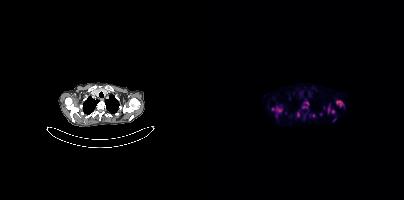
Paired axial CT (left) and PSMA PET (right), [18F]PSMA-1007 tracer. Acquired on Siemens Biograph mCT Flow 20. PET matrix 200×200, 4.1 mm in-plane voxel size.
Coordinates are pixels of the whole 404×200 image, on the PET (right) panel. PSMA-avid tumor lesion bounding boxes (partial; 1 more focus not listed):
| # | x0 | y0 | x1 | y1 |
|---|---|---|---|---|
| 1 | 272 | 106 | 282 | 116 |
| 2 | 336 | 100 | 343 | 106 |
| 3 | 327 | 105 | 334 | 113 |
| 4 | 302 | 106 | 307 | 108 |
| 5 | 297 | 112 | 299 | 116 |
Small PSMA-avid foci (2 to 4 PET voxels across) near (center x, center y): (307, 103); (320, 114); (334, 120).